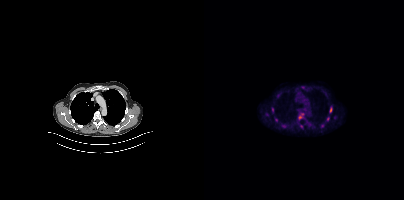
Coordinates are pixels of the whole 404×200 image, on the PET (right) panel. (showing 7 of 9 foci) PSMA-avid tumor lesion bounding boxes (x1, y1, x2, y2): x1=329 y1=106 x2=332 y2=113 | x1=307 y1=121 x2=311 y2=126 | x1=326 y1=117 x2=329 y2=121. Small PSMA-avid foci (2 to 4 PET voxels across) near (center x, center y): (322, 125) | (272, 109) | (276, 120) | (334, 117).